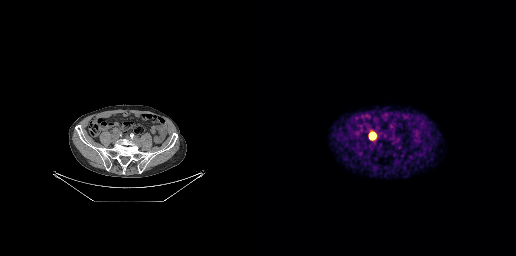
Coordinates are pixels of the whole 516×256 image, on the PET (right) panel. PSMA-avid tumor lesion bounding boxes:
| # | x0 | y0 | x1 | y1 |
|---|---|---|---|---|
| 1 | 370 | 133 | 374 | 138 |
Two-panel axial: CT | PSMA PET, 68Ga tracer. Acquired on GE Discovery 690. Slice position z = -661 mm.